Paired axial CT (left) and PSMA PET (right), [18F]PSMA-1007 tracer. PET matrix 200×200, 4.1 mm in-plane voxel size.
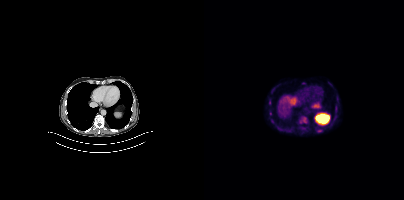
Coordinates are pixels of the whole 404×200 image, on the PET (right) panel. (showing 2 of 4 foci) Small PSMA-avid foci (2 to 4 PET voxels across) near (center x, center y): (269, 101); (302, 120).